- Left: CT. Right: PSMA PET, same axial level, 68Ga-PSMA tracer
- slice 71 of 409
- PET matrix 200×200, 4.1 mm in-plane voxel size
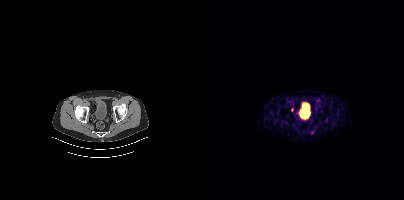
Findings: Coordinates are pixels of the whole 404×200 image, on the PET (right) panel. Small PSMA-avid focus (2 to 4 PET voxels across) near (center x, center y): (292, 110).